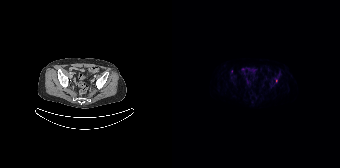
Coordinates are pixels of the whole 340×168 image, on the PET (right) panel. Small PSMA-avid focus (2 to 4 PET voxels across) near (center x, center y): (276, 80).
modality: PSMA PET/CT | tracer: 18F | view: axial | PET matrix: 168×168